Two-panel axial: CT | PSMA PET, [68Ga]Ga-PSMA-11 tracer. Slice position z = -582 mm. PET matrix 256×256, 2.7 mm in-plane voxel size.
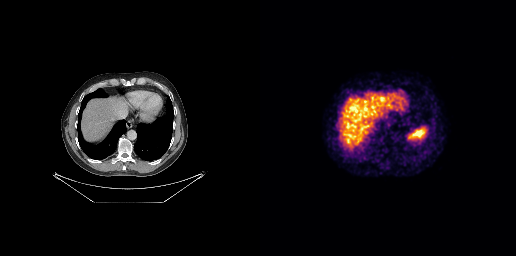
This slice has no annotated PSMA-avid lesion.